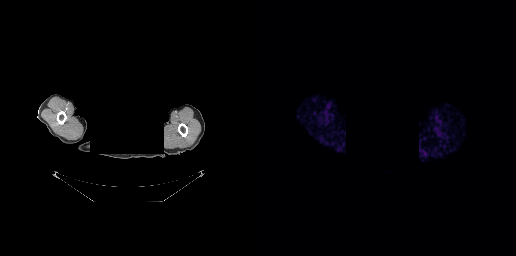
Left: CT. Right: PSMA PET, same axial level, 18F tracer. Slice 265 of 299. PET matrix 256×256, 2.7 mm in-plane voxel size. De-identified by setting a box covering the face to black before release. No tumor lesions annotated on this slice.